Technique: Left: CT. Right: PSMA PET, same axial level, 18F-PSMA tracer. slice position z = -1469 mm.
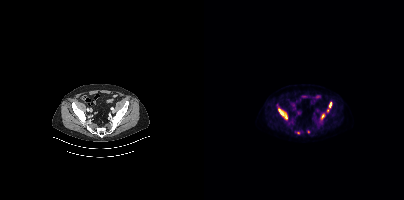
Findings: Coordinates are pixels of the whole 404×200 image, on the PET (right) panel. (showing 5 of 6 foci) PSMA-avid tumor lesion bounding boxes (x1, y1, x2, y2): x1=278 y1=108 x2=287 y2=119; x1=329 y1=102 x2=331 y2=107; x1=322 y1=114 x2=324 y2=118. Small PSMA-avid foci (2 to 4 PET voxels across) near (center x, center y): (298, 133); (327, 110).